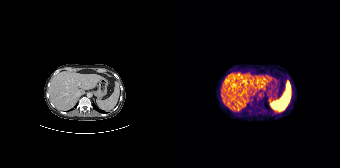
This slice has no annotated PSMA-avid lesion. Paired axial CT (left) and PSMA PET (right), 68Ga tracer. PET matrix 168×168, 4.1 mm in-plane voxel size.